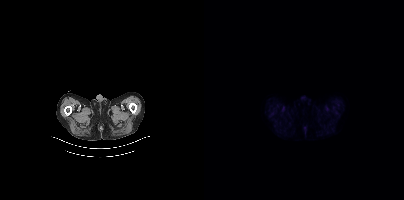
This slice has no annotated PSMA-avid lesion.